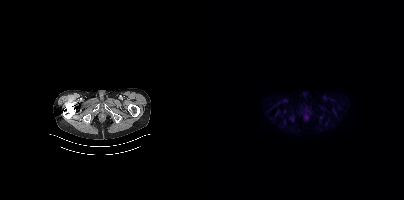
This slice has no annotated PSMA-avid lesion. Two-panel axial: CT | PSMA PET, 18F tracer.